Two-panel axial: CT | PSMA PET, 18F-PSMA tracer. Slice 142 of 413. PET matrix 200×200, 4.1 mm in-plane voxel size.
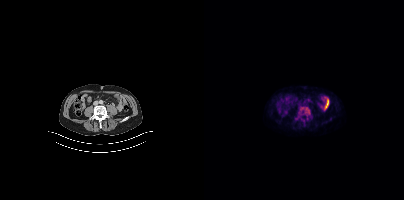
No PSMA-avid tumor lesions on this slice.